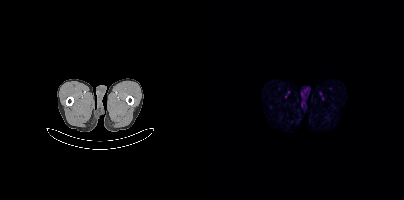
No tumor lesions annotated on this slice. Paired axial CT (left) and PSMA PET (right), [18F]PSMA-1007 tracer. Slice 12 of 417.